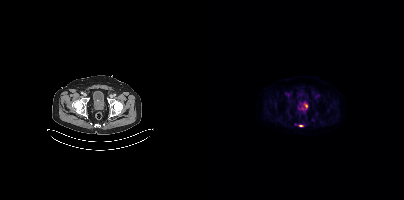
Findings: Coordinates are pixels of the whole 404×200 image, on the PET (right) panel. PSMA-avid tumor lesion bounding box (x0,y0,x1,y1): [299,125,303,126].
- Left: CT. Right: PSMA PET, same axial level, 18F-PSMA tracer
- acquired on Siemens Biograph mCT Flow 20
- slice 75 of 389